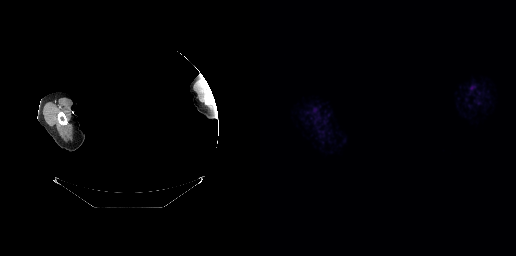
Findings: No tumor lesions annotated on this slice.
Technique: Two-panel axial: CT | PSMA PET, 68Ga-PSMA tracer. acquired on GE Discovery 690.
Note: Head region blanked for anonymization (face removed).